Technique: Left: CT. Right: PSMA PET, same axial level, 18F tracer. slice 240 of 403. PET matrix 200×200, 4.1 mm in-plane voxel size.
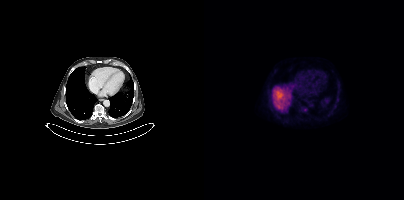
Findings: Coordinates are pixels of the whole 404×200 image, on the PET (right) panel. Small PSMA-avid focus (2 to 4 PET voxels across) near (center x, center y): (305, 109).